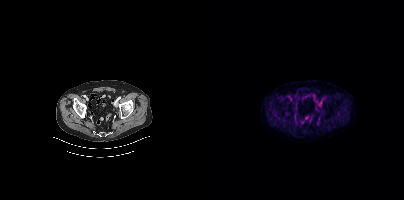
{"modality":"PSMA PET/CT","view":"axial","tracer":"18F","image_size":[404,200],"boxes_on":"pet_panel","coord_format":"x0,y0,x1,y1","psma_avid_lesions":false}